Technique: Left: CT. Right: PSMA PET, same axial level, 18F tracer. PET matrix 200×200, 4.1 mm in-plane voxel size.
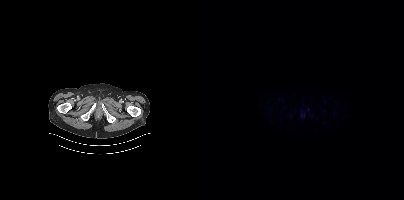
Findings: This slice has no annotated PSMA-avid lesion.